Face de-identified by blanking a block of the head. Two-panel axial: CT | PSMA PET, 18F-PSMA tracer. Acquired on Siemens Biograph mCT Flow 20. Slice position z = -470 mm.
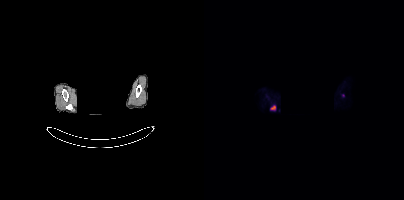
Coordinates are pixels of the whole 404×200 image, on the PET (right) panel. PSMA-avid tumor lesion bounding boxes (partial; 1 more focus not listed):
| # | x0 | y0 | x1 | y1 |
|---|---|---|---|---|
| 1 | 271 | 105 | 275 | 110 |